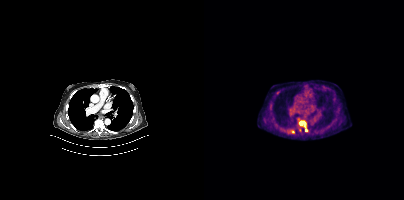
Findings: Coordinates are pixels of the whole 404×200 image, on the PET (right) panel. Small PSMA-avid foci (2 to 4 PET voxels across) near (center x, center y): (301, 122) (306, 130) (293, 131).
- Two-panel axial: CT | PSMA PET, 18F-PSMA tracer